Paired axial CT (left) and PSMA PET (right), [18F]PSMA-1007 tracer.
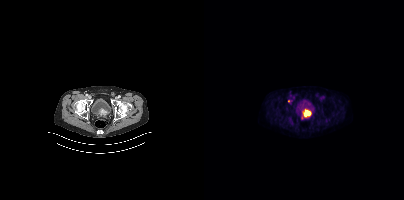
Coordinates are pixels of the whole 404×200 image, on the PET (right) panel. PSMA-avid tumor lesion bounding box (x1, y1, x2, y2): x1=302 y1=109 x2=310 y2=118. Small PSMA-avid focus (2 to 4 PET voxels across) near (center x, center y): (288, 100).